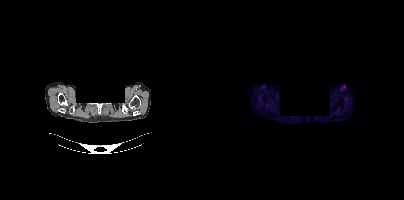
{"modality":"PSMA PET/CT","view":"axial","tracer":"[18F]PSMA-1007","image_size":[404,200],"boxes_on":"pet_panel","coord_format":"x0,y0,x1,y1","de-identification":"face masked with black rectangle","psma_avid_lesions":false}